modality: PSMA PET/CT | tracer: 18F | view: axial | PET matrix: 200×200
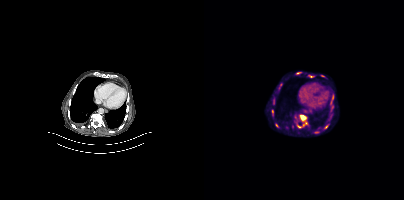
Coordinates are pixels of the whole 404×200 image, on the PET (right) panel. PSMA-avid tumor lesion bounding box (x1, y1, x2, y2): x1=300 y1=115 x2=306 y2=125. Small PSMA-avid foci (2 to 4 PET voxels across) near (center x, center y): (273, 102) / (299, 126).